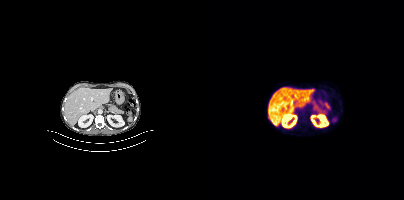
Findings: Negative for PSMA-avid disease on this slice.
Technique: Two-panel axial: CT | PSMA PET, 18F-PSMA tracer. slice position z = -582 mm. PET matrix 200×200, 4.1 mm in-plane voxel size.